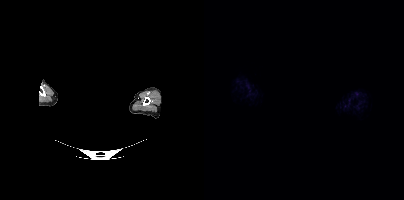
- any black rectangle over the head is a privacy mask, not anatomy
- Two-panel axial: CT | PSMA PET, [18F]PSMA-1007 tracer
Findings: Negative for PSMA-avid disease on this slice.